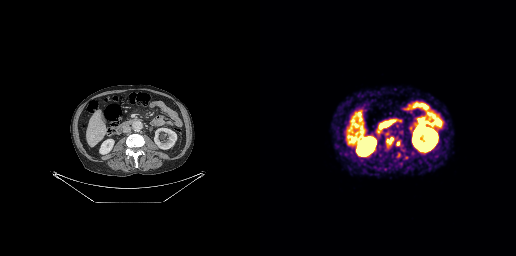
Coordinates are pixels of the whole 516×256 image, on the PET (right) panel. PSMA-avid tumor lesion bounding boxes (x0,y0,x1,y1): [387,136,394,145] [396,140,400,146].